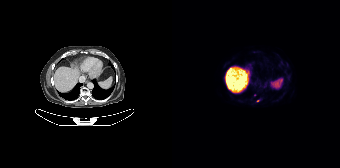
Coordinates are pixels of the whole 340×168 image, on the PET (right) panel. Small PSMA-avid focus (2 to 4 PET voxels across) near (center x, center y): (257, 100).